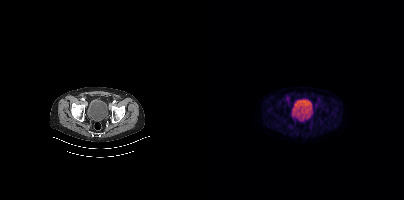
No tumor lesions annotated on this slice.